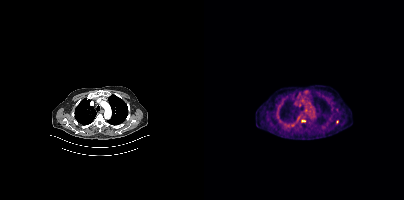
- Left: CT. Right: PSMA PET, same axial level, 18F tracer
- acquired on Siemens Biograph mCT Flow 20
- slice 302 of 397
- PET matrix 200×200, 4.1 mm in-plane voxel size
Findings: Coordinates are pixels of the whole 404×200 image, on the PET (right) panel. (showing 2 of 3 foci) Small PSMA-avid foci (2 to 4 PET voxels across) near (center x, center y): (305, 110) | (337, 121).